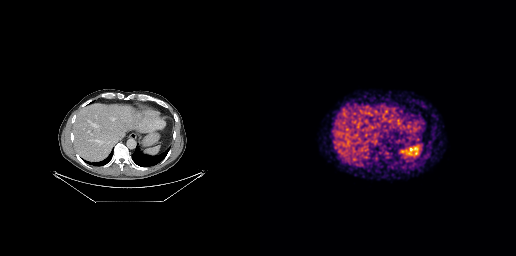
modality: PSMA PET/CT | tracer: 18F-PSMA | view: axial
This slice has no annotated PSMA-avid lesion.